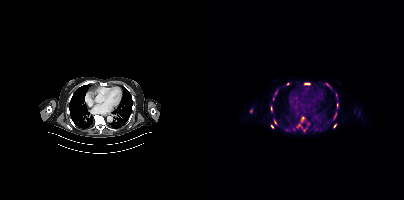
Left: CT. Right: PSMA PET, same axial level, 18F tracer. Acquired on Siemens Biograph mCT Flow 20. Slice 240 of 401. Coordinates are pixels of the whole 404×200 image, on the PET (right) panel. (showing 12 of 15 foci) PSMA-avid tumor lesion bounding boxes (x1, y1, x2, y2): x1=304 y1=83 x2=310 y2=84; x1=334 y1=113 x2=336 y2=118; x1=337 y1=103 x2=338 y2=107. Small PSMA-avid foci (2 to 4 PET voxels across) near (center x, center y): (251, 110); (272, 126); (298, 126); (271, 108); (335, 125); (316, 129); (275, 123); (287, 83); (302, 117).